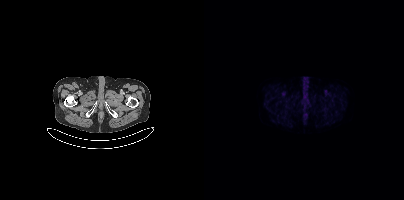
Negative for PSMA-avid disease on this slice.